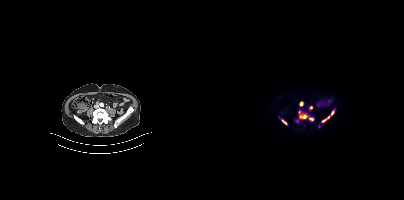
{"modality":"PSMA PET/CT","view":"axial","tracer":"[18F]PSMA-1007","image_size":[404,200],"boxes_on":"pet_panel","coord_format":"x0,y0,x1,y1","lesion_bboxes":[[322,110,334,122],[300,115,306,118],[282,119,286,124],[309,118,313,120]],"small_foci_centers":[[301,103],[311,107],[299,111]]}